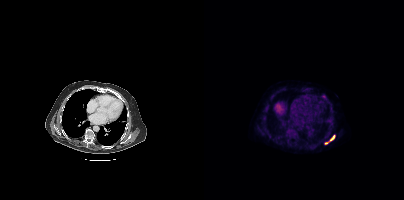
Findings: Coordinates are pixels of the whole 404×200 image, on the PET (right) panel. (showing 1 of 2 foci) PSMA-avid tumor lesion bounding box (x1, y1, x2, y2): x1=330 y1=135 x2=334 y2=140.
- Two-panel axial: CT | PSMA PET, [18F]PSMA-1007 tracer
- PET matrix 200×200, 4.1 mm in-plane voxel size